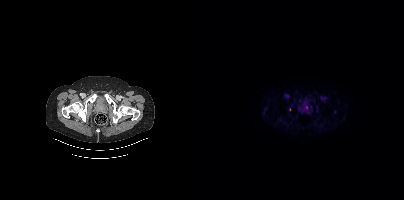
Coordinates are pixels of the whole 404×200 image, on the PET (right) panel. (showing 1 of 2 foci) Small PSMA-avid focus (2 to 4 PET voxels across) near (center x, center y): (306, 107).